modality: PSMA PET/CT | tracer: [18F]PSMA-1007 | view: axial | PET matrix: 200×200
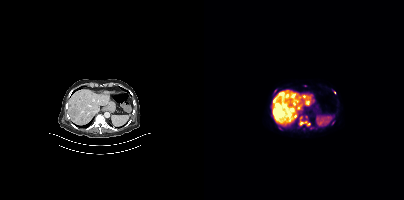
Coordinates are pixels of the whole 404×200 image, on the PET (right) panel. (showing 4 of 5 foci) PSMA-avid tumor lesion bounding box (x1, y1, x2, y2): x1=305 y1=122 x2=310 y2=125. Small PSMA-avid foci (2 to 4 PET voxels across) near (center x, center y): (301, 123) / (301, 117) / (334, 92).